Left: CT. Right: PSMA PET, same axial level, 18F-PSMA tracer. Acquired on Siemens Biograph mCT Flow 20.
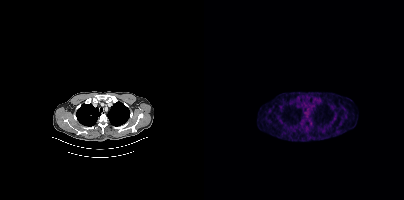
No tumor lesions annotated on this slice.